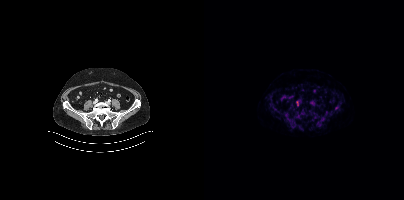
modality: PSMA PET/CT | tracer: 18F-PSMA | view: axial
Only PSMA-avid lesion pieces thinner than 2 PET voxels on this slice (not listed).